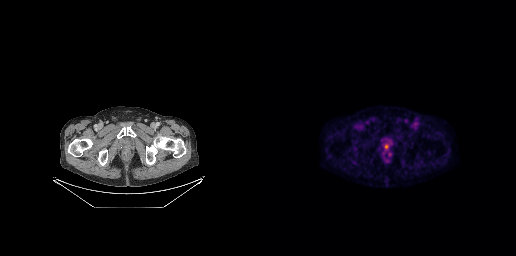
{"modality":"PSMA PET/CT","view":"axial","tracer":"18F-PSMA","image_size":[516,256],"boxes_on":"pet_panel","coord_format":"x0,y0,x1,y1","lesion_bboxes":[],"small_foci_centers":[[386,146]]}